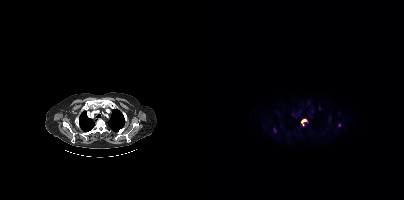
Coordinates are pixels of the whole 404×200 image, on the PET (right) panel. (showing 1 of 2 foci) PSMA-avid tumor lesion bounding box (x0,y0,x1,y1): [301,119,306,125].
modality: PSMA PET/CT | tracer: 18F | view: axial